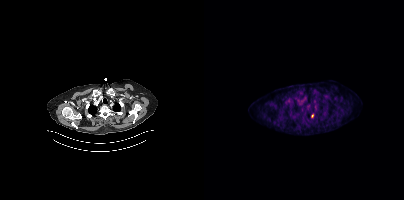
Coordinates are pixels of the whole 404×200 image, on the PET (right) panel. Small PSMA-avid focus (2 to 4 PET voxels across) near (center x, center y): (312, 115).